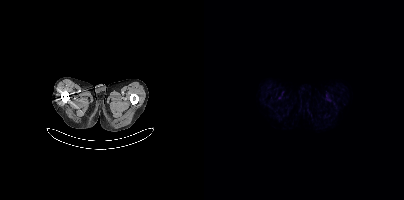
Left: CT. Right: PSMA PET, same axial level, 18F-PSMA tracer. Acquired on Siemens Biograph mCT Flow 20. Slice 22 of 431. No PSMA-avid tumor lesions on this slice.